modality: PSMA PET/CT | tracer: 18F-PSMA | view: axial | PET matrix: 200×200
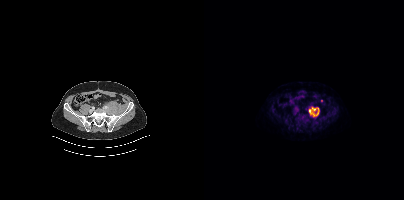
Coordinates are pixels of the whole 404×200 image, on the PET (right) panel. PSMA-avid tumor lesion bounding box (x0,y0,x1,y1): [309,107,319,116].